Technique: Left: CT. Right: PSMA PET, same axial level, [68Ga]Ga-PSMA-11 tracer. acquired on Siemens Biograph mCT Flow 20. PET matrix 200×200, 4.1 mm in-plane voxel size.
Note: A rectangular block over the head has been blanked out for de-identification.
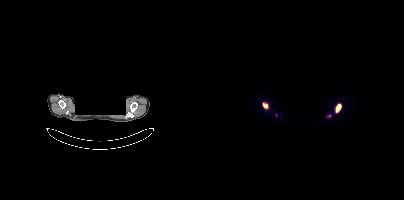
Findings: Coordinates are pixels of the whole 404×200 image, on the PET (right) panel. PSMA-avid tumor lesion bounding boxes (x1, y1, x2, y2): x1=335 y1=104 x2=341 y2=112 | x1=263 y1=103 x2=267 y2=108. Small PSMA-avid focus (2 to 4 PET voxels across) near (center x, center y): (329, 115).